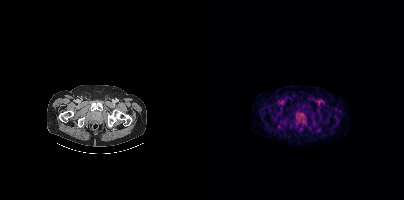
Coordinates are pixels of the whole 404×200 image, on the PET (right) panel. Small PSMA-avid focus (2 to 4 PET voxels across) near (center x, center y): (302, 114).